Technique: Left: CT. Right: PSMA PET, same axial level, 18F-PSMA tracer. acquired on Siemens Biograph mCT Flow 20. PET matrix 200×200, 4.1 mm in-plane voxel size.
Note: A rectangular block over the head has been blanked out for de-identification.
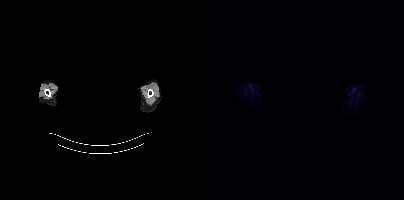
Findings: No tumor lesions annotated on this slice.